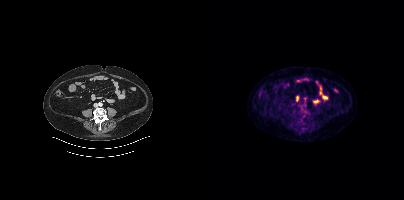
{"modality":"PSMA PET/CT","view":"axial","tracer":"18F-PSMA","image_size":[404,200],"boxes_on":"pet_panel","coord_format":"x0,y0,x1,y1","psma_avid_lesions":false}